Two-panel axial: CT | PSMA PET, [68Ga]Ga-PSMA-11 tracer. PET matrix 256×256, 2.7 mm in-plane voxel size.
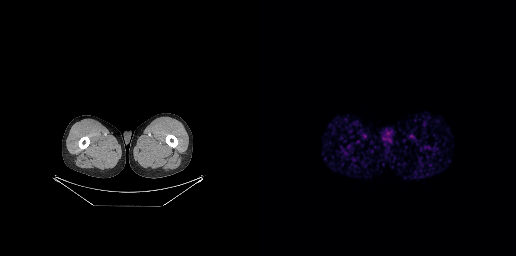
This slice has no annotated PSMA-avid lesion.